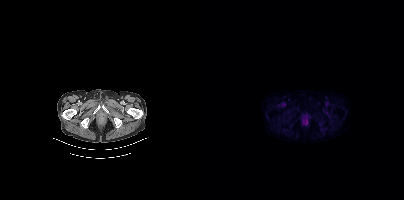
No PSMA-avid tumor lesions on this slice.